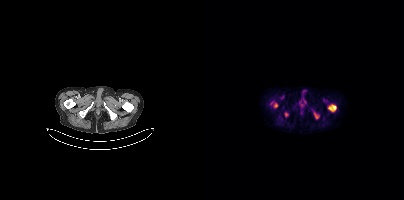
{"modality":"PSMA PET/CT","view":"axial","tracer":"[18F]PSMA-1007","image_size":[404,200],"boxes_on":"pet_panel","coord_format":"x0,y0,x1,y1","lesion_bboxes":[[328,104,336,111],[274,103,277,107],[314,114,317,118]],"small_foci_centers":[[286,114],[271,102]]}